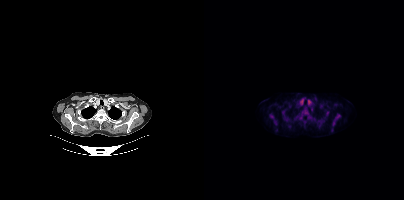
Coordinates are pixels of the whole 404×200 image, on the PET (right) panel. PSMA-avid tumor lesion bounding boxes (x0, y0)-(x1, y1): (335, 115)-(338, 119) / (333, 122)-(335, 126) / (274, 120)-(276, 124). Small PSMA-avid foci (2 to 4 PET voxels across) near (center x, center y): (271, 116) / (283, 112) / (311, 109).